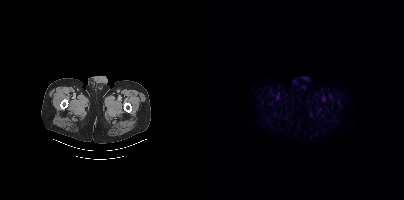
- Two-panel axial: CT | PSMA PET, [18F]PSMA-1007 tracer
- acquired on Siemens Biograph mCT Flow 20
Findings: No PSMA-avid tumor lesions on this slice.